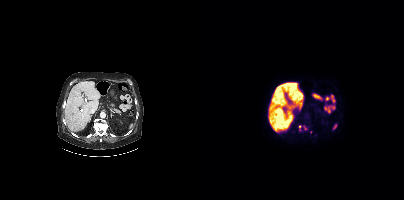
Coordinates are pixels of the whole 404×200 image, on the PET (right) panel. Small PSMA-avid foci (2 to 4 PET voxels across) near (center x, center y): (304, 127) / (300, 127).